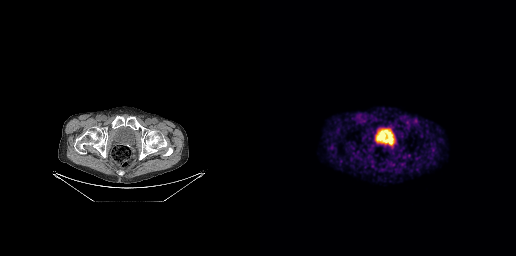
- Paired axial CT (left) and PSMA PET (right), 68Ga tracer
Findings: This slice has no annotated PSMA-avid lesion.